Paired axial CT (left) and PSMA PET (right), 18F-PSMA tracer. Acquired on Siemens Biograph mCT Flow 20. Slice 109 of 395.
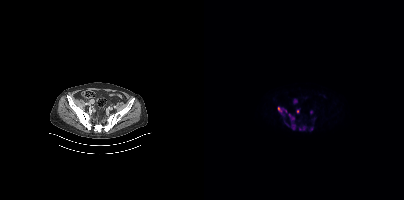
Coordinates are pixels of the whole 404×200 image, on the PET (right) panel. PSMA-avid tumor lesion bounding boxes:
| # | x0 | y0 | x1 | y1 |
|---|---|---|---|---|
| 1 | 288 | 114 | 295 | 129 |
| 2 | 299 | 126 | 306 | 130 |
| 3 | 309 | 126 | 313 | 131 |
| 4 | 293 | 98 | 297 | 103 |
| 5 | 278 | 107 | 281 | 112 |
| 6 | 310 | 110 | 312 | 114 |
Small PSMA-avid foci (2 to 4 PET voxels across) near (center x, center y): (297, 111); (287, 125).